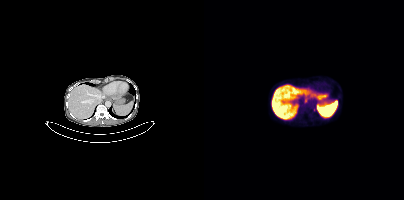
modality: PSMA PET/CT | tracer: [18F]PSMA-1007 | view: axial
This slice has no annotated PSMA-avid lesion.